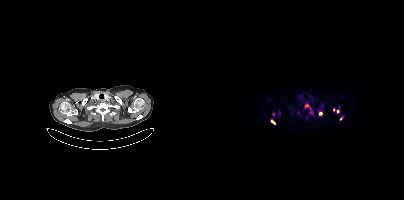
Paired axial CT (left) and PSMA PET (right), 18F tracer. Acquired on Siemens Biograph mCT Flow 20. Coordinates are pixels of the whole 404×200 image, on the PET (right) panel. (showing 7 of 10 foci) PSMA-avid tumor lesion bounding box (x0, y0)-(x1, y1): (271, 120)-(275, 124). Small PSMA-avid foci (2 to 4 PET voxels across) near (center x, center y): (306, 105); (341, 118); (311, 112); (320, 113); (337, 111); (273, 113).